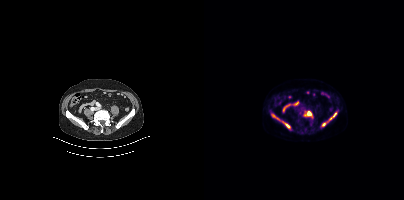
{"modality":"PSMA PET/CT","view":"axial","tracer":"18F-PSMA","image_size":[404,200],"boxes_on":"pet_panel","coord_format":"x0,y0,x1,y1","lesion_bboxes":[[327,112,337,122],[282,121,290,128],[304,111,311,116],[272,114,279,120]],"small_foci_centers":[[323,124]]}